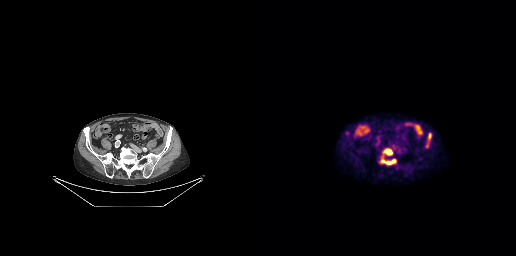
Technique: Two-panel axial: CT | PSMA PET, 18F-PSMA tracer. PET matrix 256×256, 2.7 mm in-plane voxel size.
Findings: Coordinates are pixels of the whole 516×256 image, on the PET (right) panel. (showing 4 of 5 foci) PSMA-avid tumor lesion bounding boxes (x0,y0,x1,y1): [385,149,391,154], [428,133,431,142], [386,160,395,164]. Small PSMA-avid focus (2 to 4 PET voxels across) near (center x, center y): (383, 161).